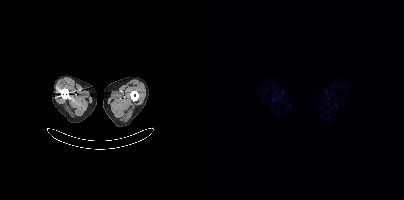
{"modality":"PSMA PET/CT","view":"axial","tracer":"18F","image_size":[404,200],"boxes_on":"pet_panel","coord_format":"x0,y0,x1,y1","psma_avid_lesions":false}